Technique: Left: CT. Right: PSMA PET, same axial level, 68Ga tracer. slice 125 of 195.
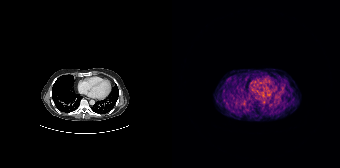
Findings: No tumor lesions annotated on this slice.